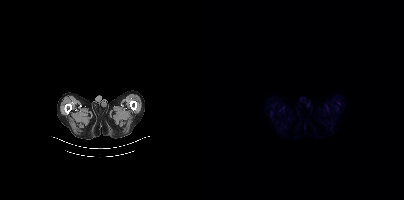
modality: PSMA PET/CT | tracer: 18F-PSMA | view: axial | PET matrix: 200×200
No tumor lesions annotated on this slice.